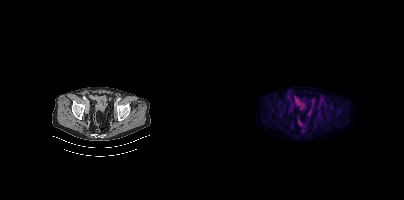
Paired axial CT (left) and PSMA PET (right), [18F]PSMA-1007 tracer. No tumor lesions annotated on this slice.